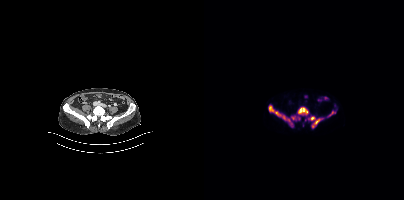
- Paired axial CT (left) and PSMA PET (right), 18F-PSMA tracer
- slice position z = -704 mm
- PET matrix 200×200, 4.1 mm in-plane voxel size
Findings: Coordinates are pixels of the whole 404×200 image, on the PET (right) panel. (showing 6 of 8 foci) PSMA-avid tumor lesion bounding boxes (x0, y0)-(x1, y1): (269, 105)-(292, 126) | (308, 116)-(322, 128) | (297, 107)-(308, 115) | (291, 116)-(296, 120) | (329, 111)-(333, 115). Small PSMA-avid focus (2 to 4 PET voxels across) near (center x, center y): (298, 118).